modality: PSMA PET/CT | tracer: 18F-PSMA | view: axial | PET matrix: 200×200
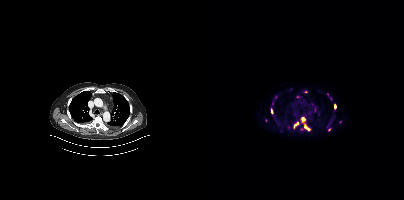
Coordinates are pixels of the whole 404×200 image, on the PET (right) panel. (showing 8 of 12 foci) PSMA-avid tumor lesion bounding boxes (x0, y0)-(x1, y1): (301, 117)-(310, 131) / (293, 121)-(299, 128) / (334, 103)-(336, 109) / (271, 109)-(273, 113). Small PSMA-avid foci (2 to 4 PET voxels across) near (center x, center y): (331, 98) / (327, 94) / (329, 129) / (301, 129).